Technique: Paired axial CT (left) and PSMA PET (right), 18F-PSMA tracer. PET matrix 200×200, 4.1 mm in-plane voxel size.
Note: De-identified by setting a box covering the face to black before release.
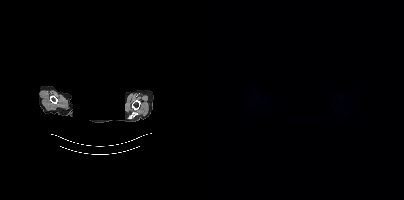
Findings: This slice has no annotated PSMA-avid lesion.